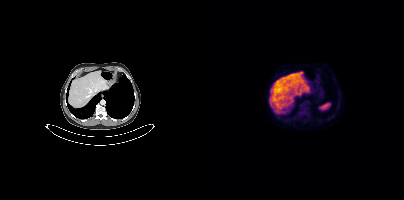
No tumor lesions annotated on this slice.